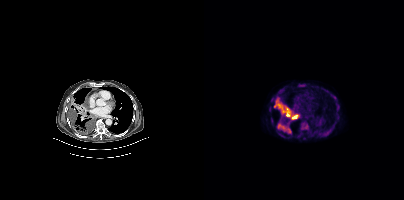
{"modality":"PSMA PET/CT","view":"axial","tracer":"18F","image_size":[404,200],"boxes_on":"pet_panel","coord_format":"x0,y0,x1,y1","partial":true,"lesion_bboxes":[[274,98,297,119],[301,122,308,129],[279,125,290,131]]}